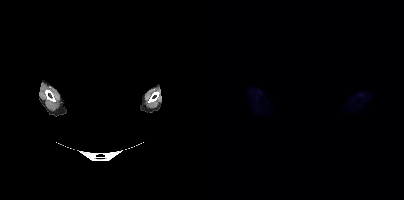
{"modality":"PSMA PET/CT","view":"axial","tracer":"18F","image_size":[404,200],"boxes_on":"pet_panel","coord_format":"x0,y0,x1,y1","de-identification":"rectangular block over head set to black","psma_avid_lesions":false}